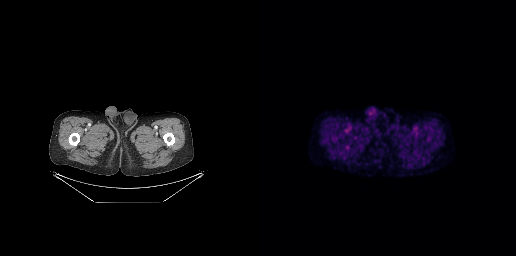
Left: CT. Right: PSMA PET, same axial level, [18F]PSMA-1007 tracer. Slice position z = -929 mm. Negative for PSMA-avid disease on this slice.